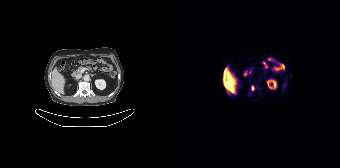
Technique: Paired axial CT (left) and PSMA PET (right), [18F]PSMA-1007 tracer. acquired on Siemens Biograph 64-4R TruePoint. slice position z = -830 mm.
Findings: Coordinates are pixels of the whole 340×168 image, on the PET (right) panel. PSMA-avid tumor lesion bounding box (x1, y1, x2, y2): x1=251 y1=86 x2=254 y2=90.